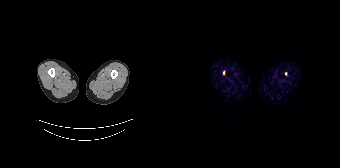
{"image_size":[340,168],"boxes_on":"pet_panel","coord_format":"x0,y0,x1,y1","lesion_bboxes":[],"small_foci_centers":[[223,72],[285,73]],"modality":"PSMA PET/CT","view":"axial","tracer":"[68Ga]Ga-PSMA-11"}